Left: CT. Right: PSMA PET, same axial level, [18F]PSMA-1007 tracer. Slice 142 of 421.
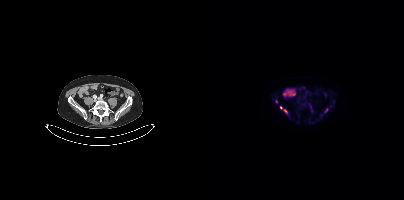
Coordinates are pixels of the whole 404×200 image, on the PET (right) panel. PSMA-avid tumor lesion bounding boxes (partial; 1 more focus not listed):
| # | x0 | y0 | x1 | y1 |
|---|---|---|---|---|
| 1 | 284 | 109 | 287 | 113 |
| 2 | 325 | 108 | 327 | 112 |
Small PSMA-avid focus (2 to 4 PET voxels across) near (center x, center y): (280, 107).